Technique: Left: CT. Right: PSMA PET, same axial level, [18F]PSMA-1007 tracer. slice position z = 54 mm.
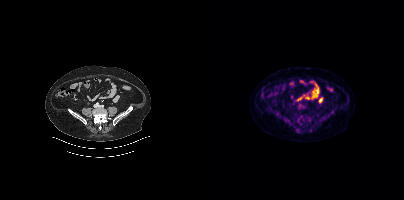
Findings: No tumor lesions annotated on this slice.